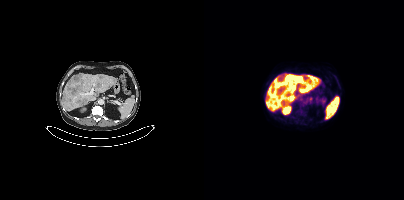
{"image_size":[404,200],"boxes_on":"pet_panel","coord_format":"x0,y0,x1,y1","partial":true,"lesion_bboxes":[[300,83,306,89],[295,76,301,81],[274,83,279,88]],"small_foci_centers":[[310,98]],"modality":"PSMA PET/CT","view":"axial","tracer":"18F"}